modality: PSMA PET/CT | tracer: 68Ga | view: axial | PET matrix: 200×200
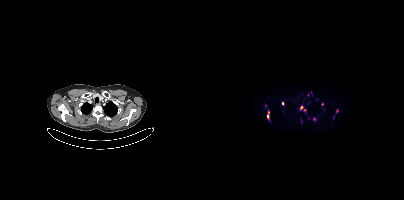
Coordinates are pixels of the whole 404×200 image, on the PET (right) panel. (showing 9 of 10 foci) PSMA-avid tumor lesion bounding box (x0, y0)-(x1, y1): (267, 110)-(269, 117). Small PSMA-avid foci (2 to 4 PET voxels across) near (center x, center y): (301, 107); (337, 111); (314, 119); (265, 105); (322, 104); (304, 110); (311, 93); (282, 103).